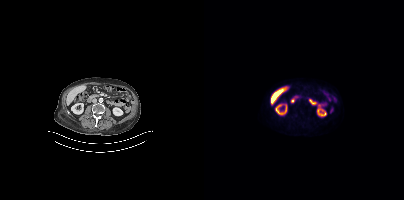
Technique: Paired axial CT (left) and PSMA PET (right), 18F-PSMA tracer.
Findings: No tumor lesions annotated on this slice.